- Left: CT. Right: PSMA PET, same axial level, 18F tracer
- acquired on Siemens Biograph mCT Flow 20
- slice position z = -1325 mm
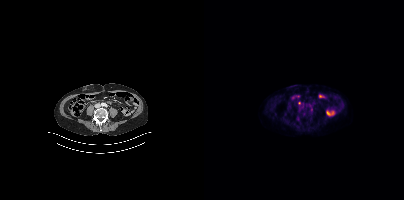
Findings: Coordinates are pixels of the whole 404×200 image, on the PET (right) panel. Small PSMA-avid focus (2 to 4 PET voxels across) near (center x, center y): (299, 103).